Technique: Paired axial CT (left) and PSMA PET (right), 18F-PSMA tracer. acquired on Siemens Biograph mCT Flow 20. slice 174 of 427.
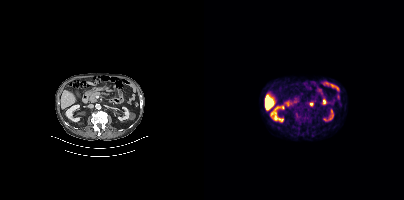
Findings: No PSMA-avid tumor lesions on this slice.